modality: PSMA PET/CT | tracer: 18F-PSMA | view: axial | PET matrix: 200×200
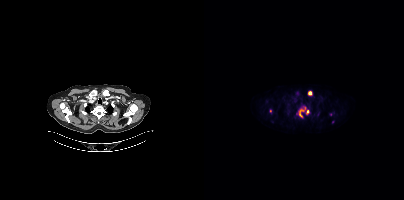
Coordinates are pixels of the whole 404×200 image, on the PET (right) panel. PSMA-avid tumor lesion bounding boxes (x0,y0,x1,y1): [299,107,305,117] [308,91,312,95] [306,110,309,114]. Small PSMA-avid focus (2 to 4 PET voxels across) near (center x, center y): (270, 110).